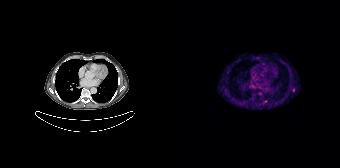
Technique: Paired axial CT (left) and PSMA PET (right), 68Ga-PSMA tracer. PET matrix 168×168, 4.1 mm in-plane voxel size.
Findings: Only PSMA-avid lesion pieces thinner than 2 PET voxels on this slice (not listed).